De-identified by setting a box covering the face to black before release.
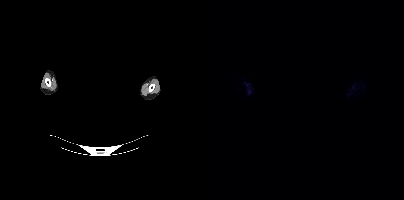
Negative for PSMA-avid disease on this slice.